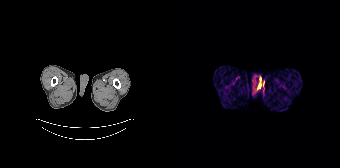
No tumor lesions annotated on this slice.
modality: PSMA PET/CT | tracer: [68Ga]Ga-PSMA-11 | view: axial